Left: CT. Right: PSMA PET, same axial level, 68Ga tracer.
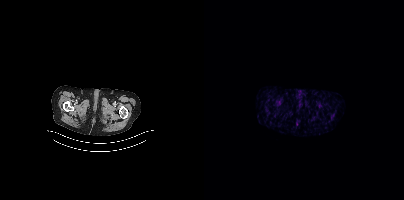
No PSMA-avid tumor lesions on this slice.